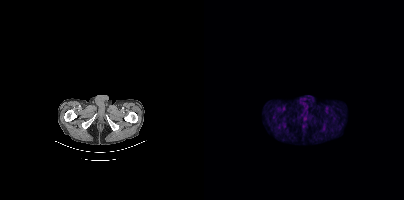
Findings: No tumor lesions annotated on this slice.
Technique: Paired axial CT (left) and PSMA PET (right), [18F]PSMA-1007 tracer.